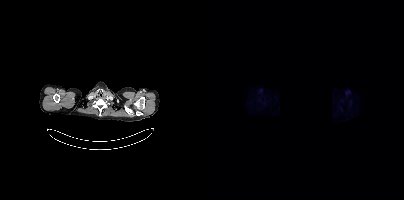
- part of this slice was blanked for de-identification
- Two-panel axial: CT | PSMA PET, 18F-PSMA tracer
- acquired on Siemens Biograph mCT Flow 20
- slice position z = -398 mm
Findings: No PSMA-avid tumor lesions on this slice.